modality: PSMA PET/CT | tracer: [18F]PSMA-1007 | view: axial | PET matrix: 200×200 | deidentification: face masked with black rectangle
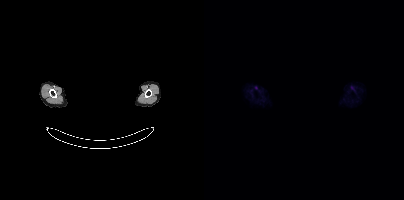
No tumor lesions annotated on this slice.